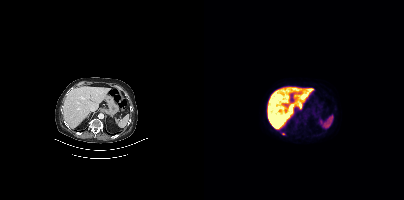
Coordinates are pixels of the whole 404×200 image, on the PET (right) panel. Small PSMA-avid focus (2 to 4 PET voxels across) near (center x, center y): (283, 133). Two-panel axial: CT | PSMA PET, 18F-PSMA tracer. Acquired on Siemens Biograph mCT Flow 20. PET matrix 200×200, 4.1 mm in-plane voxel size.